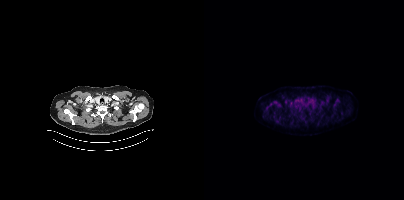
modality: PSMA PET/CT | tracer: [18F]PSMA-1007 | view: axial
Coordinates are pixels of the whole 404×200 image, on the PET (right) panel. Small PSMA-avid focus (2 to 4 PET voxels across) near (center x, center y): (310, 113).